Technique: Paired axial CT (left) and PSMA PET (right), 18F-PSMA tracer. PET matrix 200×200, 4.1 mm in-plane voxel size.
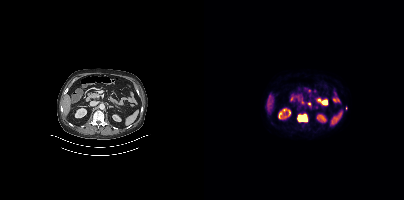
Findings: Coordinates are pixels of the whole 404×200 image, on the PET (right) panel. (showing 1 of 2 foci) PSMA-avid tumor lesion bounding box (x1, y1, x2, y2): x1=297 y1=114 x2=307 y2=121.